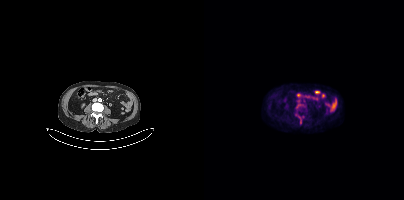
Only PSMA-avid lesion pieces thinner than 2 PET voxels on this slice (not listed). Paired axial CT (left) and PSMA PET (right), [18F]PSMA-1007 tracer. Acquired on Siemens Biograph mCT Flow 20. PET matrix 200×200, 4.1 mm in-plane voxel size.